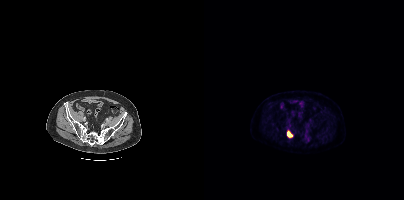
Coordinates are pixels of the whole 404×200 image, on the PET (right) panel. PSMA-avid tumor lesion bounding box (x0,y0,x1,y1): [287,132,292,136].